- Paired axial CT (left) and PSMA PET (right), 18F tracer
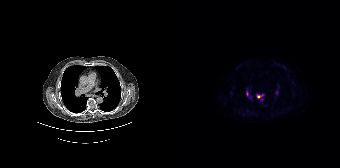
Findings: Coordinates are pixels of the whole 340×168 image, on the PET (right) panel. PSMA-avid tumor lesion bounding box (x0, y0)-(x1, y1): (257, 95)-(263, 98). Small PSMA-avid focus (2 to 4 PET voxels across) near (center x, center y): (247, 93).